Paired axial CT (left) and PSMA PET (right), 18F tracer. Slice 298 of 389. PET matrix 200×200, 4.1 mm in-plane voxel size.
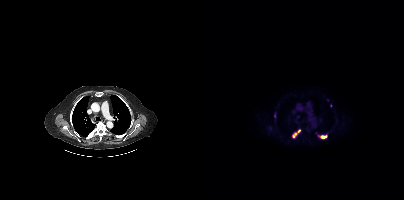
Coordinates are pixels of the whole 404×200 image, on the PET (right) panel. PSMA-avid tumor lesion bounding boxes:
| # | x0 | y0 | x1 | y1 |
|---|---|---|---|---|
| 1 | 318 | 135 | 327 | 138 |
| 2 | 293 | 133 | 296 | 137 |
Small PSMA-avid focus (2 to 4 PET voxels across) near (center x, center y): (299, 131).